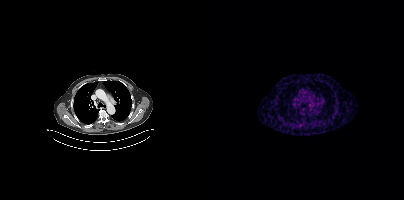
This slice has no annotated PSMA-avid lesion.